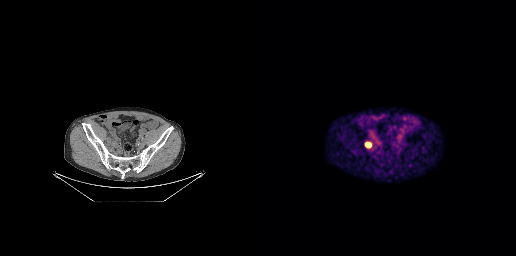
Findings: Coordinates are pixels of the whole 516×256 image, on the PET (right) panel. PSMA-avid tumor lesion bounding box (x0,y0,x1,y1): [366,143,370,146].
Technique: Paired axial CT (left) and PSMA PET (right), 68Ga tracer. acquired on GE Discovery 690.